Left: CT. Right: PSMA PET, same axial level, 18F-PSMA tracer. Acquired on Siemens Biograph mCT Flow 20. Slice position z = -774 mm. PET matrix 200×200, 4.1 mm in-plane voxel size.
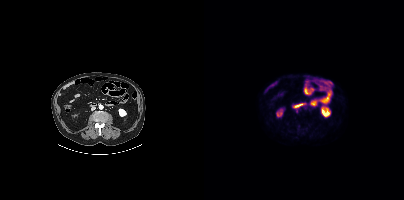
No tumor lesions annotated on this slice.